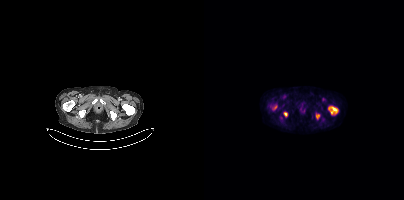
- Paired axial CT (left) and PSMA PET (right), 18F tracer
- acquired on Siemens Biograph mCT Flow 20
Findings: Coordinates are pixels of the whole 404×200 image, on the PET (right) panel. PSMA-avid tumor lesion bounding boxes (x0, y0)-(x1, y1): (328, 106)-(337, 114) | (283, 112)-(287, 116) | (316, 114)-(319, 118) | (273, 105)-(276, 109).